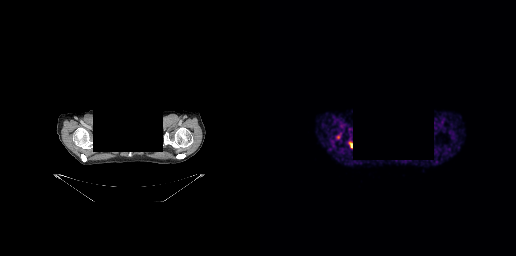
Coordinates are pixels of the whole 516×256 image, on the PET (right) panel. PSMA-avid tumor lesion bounding box (x0, y0)-(x1, y1): (350, 143)-(352, 147).
modality: PSMA PET/CT | tracer: 68Ga-PSMA | view: axial | deidentification: rectangular block over head set to black